Technique: Paired axial CT (left) and PSMA PET (right), [18F]PSMA-1007 tracer. acquired on Siemens Biograph 64-4R TruePoint. slice 55 of 165. PET matrix 168×168, 4.1 mm in-plane voxel size.
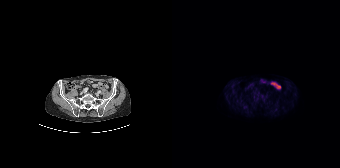
Findings: This slice has no annotated PSMA-avid lesion.